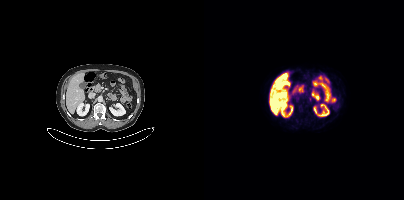
modality: PSMA PET/CT | tracer: [18F]PSMA-1007 | view: axial
Coordinates are pixels of the whole 404×200 image, on the PET (right) panel. Small PSMA-avid focus (2 to 4 PET voxels across) near (center x, center y): (310, 99).